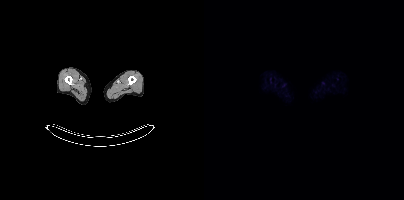
No PSMA-avid tumor lesions on this slice. Two-panel axial: CT | PSMA PET, 18F tracer. Slice 409 of 963. PET matrix 200×200, 4.1 mm in-plane voxel size.